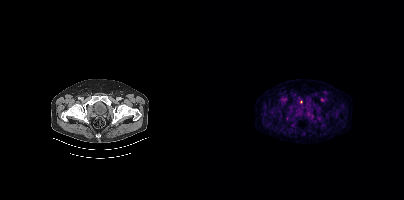
Technique: Two-panel axial: CT | PSMA PET, [18F]PSMA-1007 tracer. PET matrix 200×200, 4.1 mm in-plane voxel size.
Findings: Coordinates are pixels of the whole 404×200 image, on the PET (right) panel. Small PSMA-avid focus (2 to 4 PET voxels across) near (center x, center y): (301, 102).